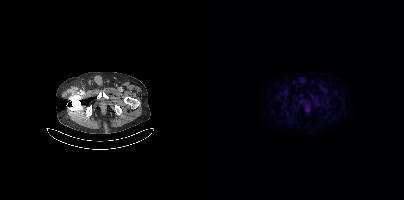
No tumor lesions annotated on this slice.